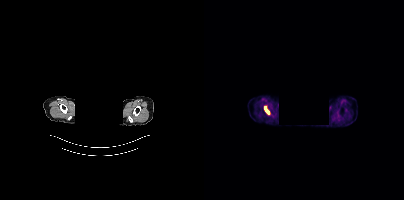
modality: PSMA PET/CT | tracer: [18F]PSMA-1007 | view: axial | de-identification: facial region redacted
Coordinates are pixels of the whole 404×200 image, on the PET (right) panel. PSMA-avid tumor lesion bounding box (x0,y0,x1,y1): [265,107,268,113].